Technique: Two-panel axial: CT | PSMA PET, 18F tracer. acquired on Siemens Biograph mCT Flow 20.
Note: A rectangular block over the head has been blanked out for de-identification.
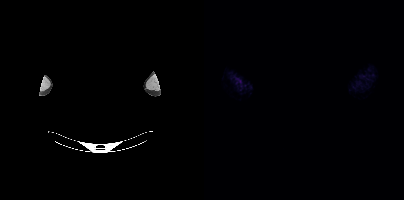
Findings: No tumor lesions annotated on this slice.